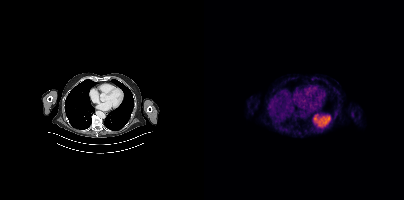
This slice has no annotated PSMA-avid lesion.